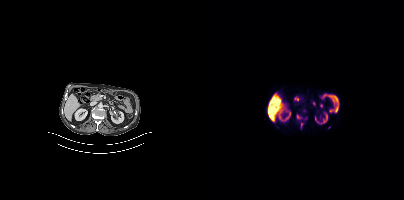
Paired axial CT (left) and PSMA PET (right), [18F]PSMA-1007 tracer. Coordinates are pixels of the whole 404×200 image, on the PET (right) panel. (showing 1 of 3 foci) Small PSMA-avid focus (2 to 4 PET voxels across) near (center x, center y): (297, 116).